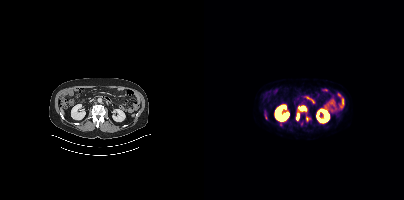
- Two-panel axial: CT | PSMA PET, 18F-PSMA tracer
- acquired on Siemens Biograph mCT Flow 20
- slice 191 of 444
- PET matrix 200×200, 4.1 mm in-plane voxel size
Findings: Coordinates are pixels of the whole 404×200 image, on the PET (right) panel. (showing 2 of 4 foci) PSMA-avid tumor lesion bounding boxes (x0,y0,x1,y1): [298,106,306,110], [296,113,299,120].